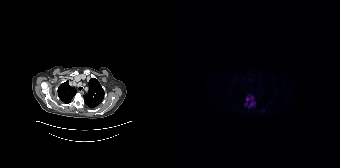
- Two-panel axial: CT | PSMA PET, 18F tracer
- acquired on Siemens Biograph 64-4R TruePoint
Findings: Coordinates are pixels of the whole 340×168 image, on the PET (right) panel. PSMA-avid tumor lesion bounding box (x0, y0)-(x1, y1): (245, 95)-(254, 107). Small PSMA-avid focus (2 to 4 PET voxels across) near (center x, center y): (263, 110).